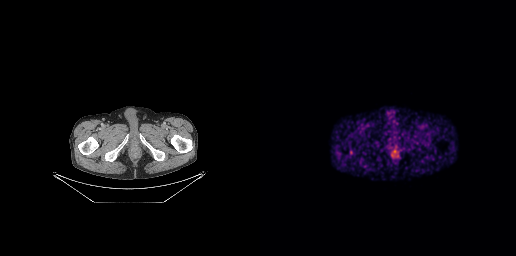
{"image_size":[516,256],"boxes_on":"pet_panel","coord_format":"x0,y0,x1,y1","psma_avid_lesions":false,"modality":"PSMA PET/CT","view":"axial","tracer":"68Ga"}